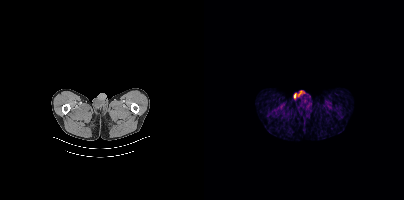
No PSMA-avid tumor lesions on this slice. Left: CT. Right: PSMA PET, same axial level, [18F]PSMA-1007 tracer. Acquired on Siemens Biograph mCT Flow 20.